- Left: CT. Right: PSMA PET, same axial level, 18F tracer
- acquired on Siemens Biograph mCT Flow 20
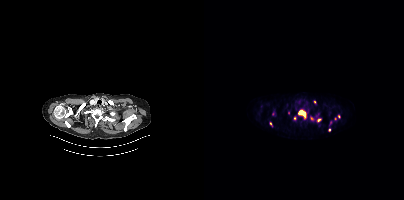
Findings: Coordinates are pixels of the whole 404×200 image, on the PET (right) panel. (showing 9 of 10 foci) PSMA-avid tumor lesion bounding boxes (x0, y0)-(x1, y1): (298, 109)-(306, 118) | (317, 119)-(321, 121). Small PSMA-avid foci (2 to 4 PET voxels across) near (center x, center y): (339, 116) | (294, 118) | (311, 118) | (270, 123) | (329, 130) | (314, 101) | (335, 118).